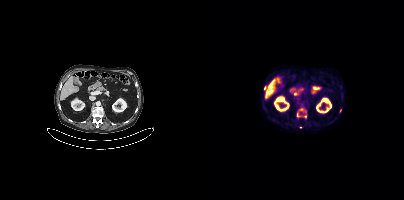
Coordinates are pixels of the whole 404×200 image, on the PET (right) panel. Small PSMA-avid foci (2 to 4 PET voxels across) near (center x, center y): (265, 87), (298, 114), (301, 109), (305, 116), (340, 110), (300, 127). Paired axial CT (left) and PSMA PET (right), 18F-PSMA tracer. Acquired on Siemens Biograph mCT Flow 20. Slice 189 of 387. PET matrix 200×200, 4.1 mm in-plane voxel size.